Technique: Two-panel axial: CT | PSMA PET, [18F]PSMA-1007 tracer. acquired on GE Discovery 690. slice 43 of 263.
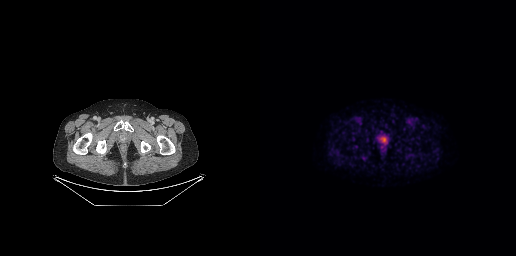
Findings: Coordinates are pixels of the whole 516×256 image, on the PET (right) panel. PSMA-avid tumor lesion bounding box (x0, y0)-(x1, y1): (381, 137)-(386, 142).